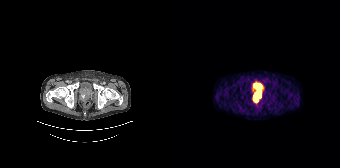
{"modality":"PSMA PET/CT","view":"axial","tracer":"[68Ga]Ga-PSMA-11","image_size":[340,168],"boxes_on":"pet_panel","coord_format":"x0,y0,x1,y1","lesion_bboxes":[[253,89,261,102]]}